Two-panel axial: CT | PSMA PET, [68Ga]Ga-PSMA-11 tracer. Slice 152 of 195. PET matrix 168×168, 4.1 mm in-plane voxel size.
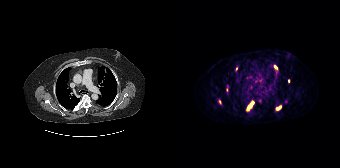
Coordinates are pixels of the whole 340×168 image, on the PET (right) panel. (showing 5 of 7 foci) PSMA-avid tumor lesion bounding boxes (x1, y1, x2, y2): x1=246 y1=101 x2=254 y2=110 / x1=276 y1=105 x2=281 y2=110 / x1=274 y1=65 x2=277 y2=69. Small PSMA-avid foci (2 to 4 PET voxels across) near (center x, center y): (220, 101) / (236, 68).